modality: PSMA PET/CT | tracer: [68Ga]Ga-PSMA-11 | view: axial | PET matrix: 200×200
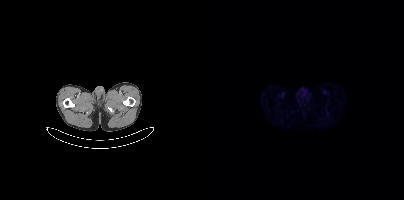
No PSMA-avid tumor lesions on this slice.